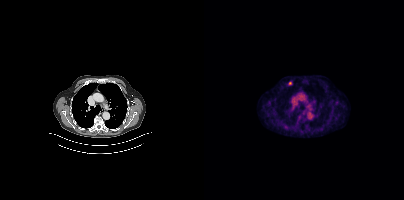
modality: PSMA PET/CT | tracer: [18F]PSMA-1007 | view: axial | PET matrix: 200×200
Coordinates are pixels of the whole 404×200 image, on the PET (right) panel. PSMA-avid tumor lesion bounding box (x0, y0)-(x1, y1): (288, 81)-(292, 85).